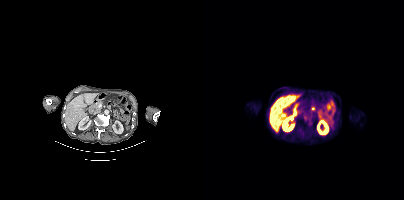
Coordinates are pixels of the whole 404×200 image, on the PET (right) panel. PSMA-avid tumor lesion bounding box (x0,y0,x1,y1): [303,116,306,121].